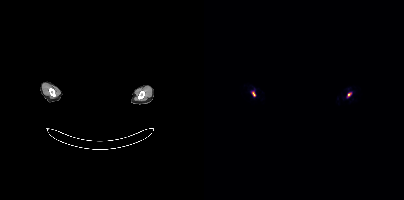
Paired axial CT (left) and PSMA PET (right), [68Ga]Ga-PSMA-11 tracer. Acquired on Siemens Biograph mCT Flow 20. Slice 373 of 393. PET matrix 200×200, 4.1 mm in-plane voxel size. An anonymization step blacked out a rectangle over the head in this scan. Coordinates are pixels of the whole 404×200 image, on the PET (right) panel. Small PSMA-avid foci (2 to 4 PET voxels across) near (center x, center y): (349, 94), (254, 93).